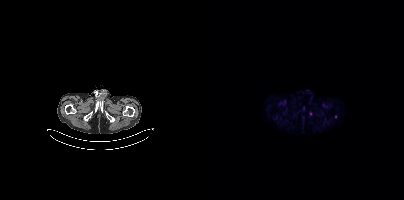
Coordinates are pixels of the whole 404×200 image, on the PET (right) panel. Small PSMA-avid foci (2 to 4 PET voxels across) near (center x, center y): (335, 116); (310, 113).
modality: PSMA PET/CT | tracer: 18F-PSMA | view: axial | PET matrix: 200×200